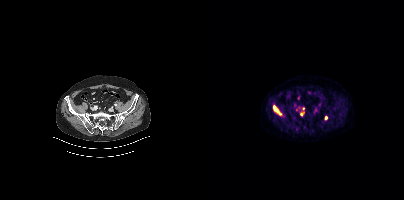
{"modality":"PSMA PET/CT","view":"axial","tracer":"[18F]PSMA-1007","image_size":[404,200],"boxes_on":"pet_panel","coord_format":"x0,y0,x1,y1","partial":true,"lesion_bboxes":[],"small_foci_centers":[[326,117],[274,107],[303,108],[301,114]]}